- Two-panel axial: CT | PSMA PET, 68Ga-PSMA tracer
- acquired on GE Discovery 690
- PET matrix 256×256, 2.7 mm in-plane voxel size
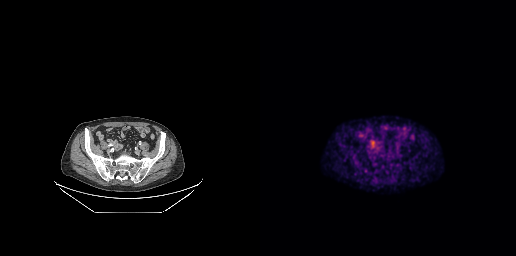
Findings: Coordinates are pixels of the whole 516×256 image, on the PET (right) panel. PSMA-avid tumor lesion bounding box (x0,y0,x1,y1): [372,141,374,146].